modality: PSMA PET/CT | tracer: 18F | view: axial | PET matrix: 200×200
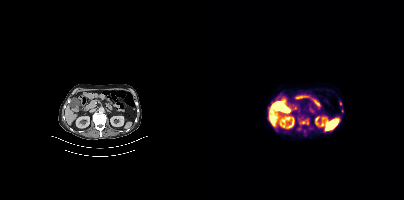
Coordinates are pixels of the whole 404×200 image, on the PET (right) panel. PSMA-avid tumor lesion bounding box (x0,y0,x1,y1): [302,123,308,124]. Small PSMA-avid foci (2 to 4 PET voxels across) near (center x, center y): (340, 103) (342, 110).